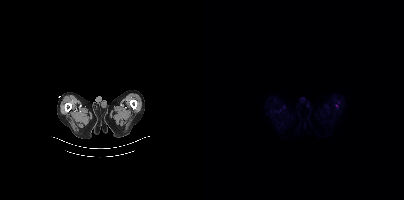
No tumor lesions annotated on this slice.
modality: PSMA PET/CT | tracer: [18F]PSMA-1007 | view: axial | PET matrix: 200×200